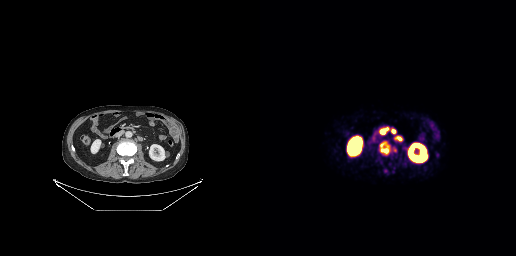
- Paired axial CT (left) and PSMA PET (right), [68Ga]Ga-PSMA-11 tracer
- acquired on GE Discovery 690
- slice position z = -629 mm
Findings: Coordinates are pixels of the whole 516×256 image, on the PET (right) panel. PSMA-avid tumor lesion bounding boxes (x1, y1, x2, y2): x1=395 y1=136 x2=402 y2=141; x1=392 y1=129 x2=395 y2=133; x1=382 y1=149 x2=387 y2=152. Small PSMA-avid foci (2 to 4 PET voxels across) near (center x, center y): (382, 131); (383, 146); (385, 170).